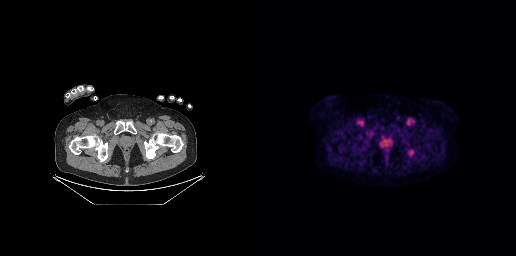
Coordinates are pixels of the whole 516×256 image, on the PET (right) panel. PSMA-avid tumor lesion bounding box (x0,y0,x1,y1): [407,149,414,157].